Left: CT. Right: PSMA PET, same axial level, [18F]PSMA-1007 tracer. PET matrix 200×200, 4.1 mm in-plane voxel size.
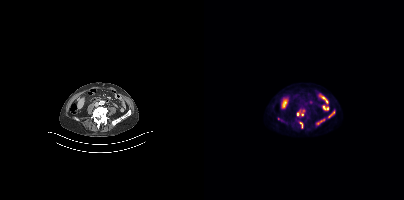
Coordinates are pixels of the whole 404×200 image, on the PET (right) panel. PSMA-avid tumor lesion bounding boxes (partial; 1 more focus not listed):
| # | x0 | y0 | x1 | y1 |
|---|---|---|---|---|
| 1 | 296 | 109 | 305 | 117 |
| 2 | 316 | 118 | 325 | 125 |
| 3 | 328 | 111 | 334 | 118 |
| 4 | 299 | 122 | 302 | 128 |